Two-panel axial: CT | PSMA PET, 18F-PSMA tracer. Slice position z = -1187 mm.
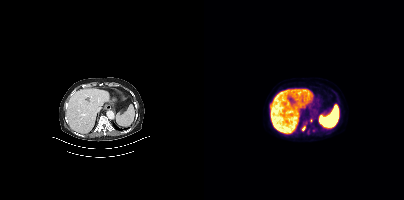
Coordinates are pixels of the whole 404×200 image, on the PET (right) panel. PSMA-avid tumor lesion bounding boxes (partial; 1 more focus not listed):
| # | x0 | y0 | x1 | y1 |
|---|---|---|---|---|
| 1 | 302 | 126 | 305 | 130 |
| 2 | 307 | 129 | 309 | 133 |
Small PSMA-avid focus (2 to 4 PET voxels across) near (center x, center y): (313, 130).